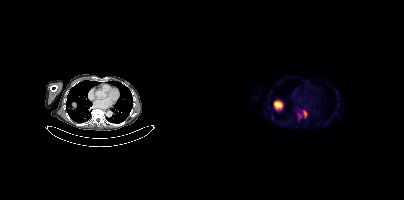
Coordinates are pixels of the whole 404×200 image, on the PET (right) panel. PSMA-avid tumor lesion bounding boxes (x0,y0,x1,y1): [303,110,307,117], [298,114,300,118]. Small PSMA-avid focus (2 to 4 PET voxels across) near (center x, center y): (272, 117).